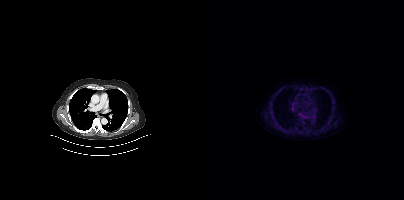
Negative for PSMA-avid disease on this slice.